modality: PSMA PET/CT | tracer: [18F]PSMA-1007 | view: axial | PET matrix: 200×200
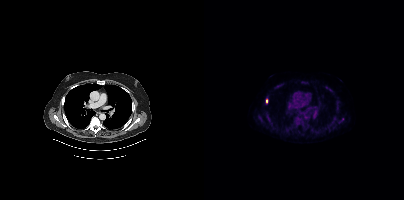
Coordinates are pixels of the whole 404×200 image, on the PET (right) panel. (showing 11 of 12 foci) PSMA-avid tumor lesion bounding boxes (x1, y1, x2, y2): x1=294 y1=117 x2=301 y2=124 / x1=266 y1=113 x2=274 y2=127 / x1=301 y1=81 x2=305 y2=84 / x1=339 y1=118 x2=343 y2=122. Small PSMA-avid foci (2 to 4 PET voxels across) near (center x, center y): (260, 118) / (277, 87) / (266, 100) / (337, 109) / (268, 96) / (331, 91) / (305, 128).